Paired axial CT (left) and PSMA PET (right), [18F]PSMA-1007 tracer. Slice position z = -1079 mm. PET matrix 200×200, 4.1 mm in-plane voxel size.
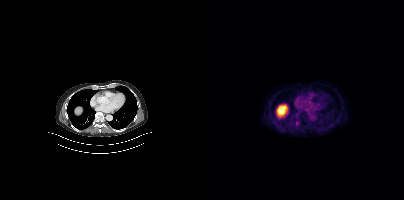
Coordinates are pixels of the whole 404×200 image, on the PET (right) panel. Small PSMA-avid focus (2 to 4 PET voxels across) near (center x, center y): (296, 122).